Technique: Paired axial CT (left) and PSMA PET (right), [18F]PSMA-1007 tracer. acquired on GE Discovery 690.
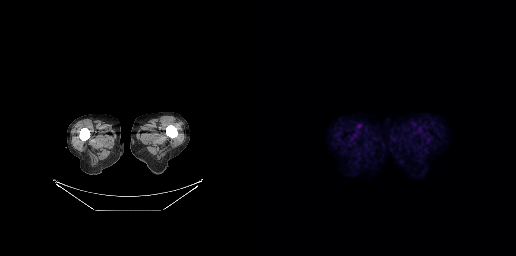
Findings: Negative for PSMA-avid disease on this slice.